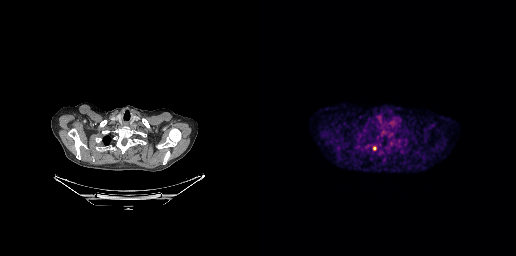
Paired axial CT (left) and PSMA PET (right), 18F tracer. Coordinates are pixels of the whole 516×256 image, on the PET (right) panel. PSMA-avid tumor lesion bounding box (x0, y0)-(x1, y1): (373, 146)-(376, 150).